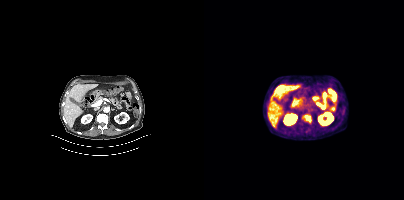
Findings: Coordinates are pixels of the whole 404×200 image, on the PET (right) panel. PSMA-avid tumor lesion bounding box (x1, y1, x2, y2): x1=304 y1=115 x2=311 y2=122.
Technique: Two-panel axial: CT | PSMA PET, 18F tracer. acquired on Siemens Biograph mCT Flow 20. PET matrix 200×200, 4.1 mm in-plane voxel size.